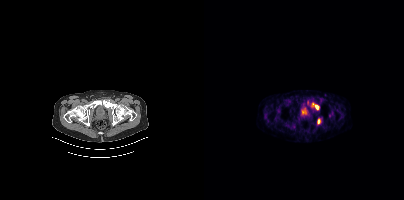
Coordinates are pixels of the whole 404×200 image, on the PET (right) panel. PSMA-avid tumor lesion bounding boxes (x0,y0,x1,y1): [312,103,319,109]; [317,119,320,124]; [307,100,310,105]. Left: CT. Right: PSMA PET, same axial level, [68Ga]Ga-PSMA-11 tracer. Acquired on Siemens Biograph mCT Flow 20. Slice 57 of 409.